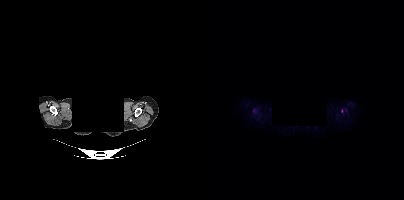
Left: CT. Right: PSMA PET, same axial level, 18F tracer. Slice position z = -800 mm. A rectangle over the head was blacked out to remove identifiable facial features. Coordinates are pixels of the whole 404×200 image, on the PET (right) panel. Small PSMA-avid foci (2 to 4 PET voxels across) near (center x, center y): (254, 110) (341, 110).